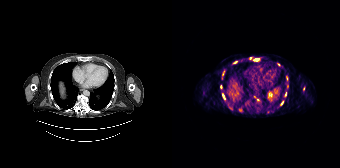
{"modality":"PSMA PET/CT","view":"axial","tracer":"68Ga-PSMA","image_size":[340,168],"boxes_on":"pet_panel","coord_format":"x0,y0,x1,y1","partial":true,"lesion_bboxes":[[254,58,259,60],[233,61,237,63],[222,94,225,99],[280,101,283,105],[286,76,287,80]],"small_foci_centers":[[221,87],[303,88],[285,94],[278,64]]}